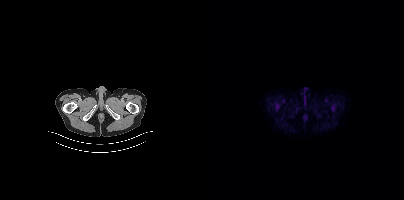
No PSMA-avid tumor lesions on this slice.